modality: PSMA PET/CT | tracer: 68Ga | view: axial | PET matrix: 200×200
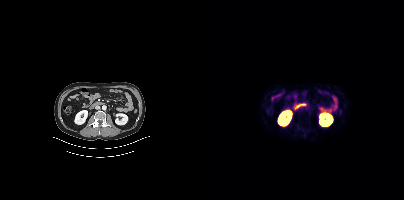
Negative for PSMA-avid disease on this slice.